- Paired axial CT (left) and PSMA PET (right), [68Ga]Ga-PSMA-11 tracer
- slice position z = -160 mm
- PET matrix 168×168, 4.1 mm in-plane voxel size
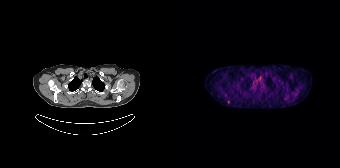
Findings: Coordinates are pixels of the whole 340×168 image, on the PET (right) panel. Small PSMA-avid focus (2 to 4 PET voxels across) near (center x, center y): (228, 101).